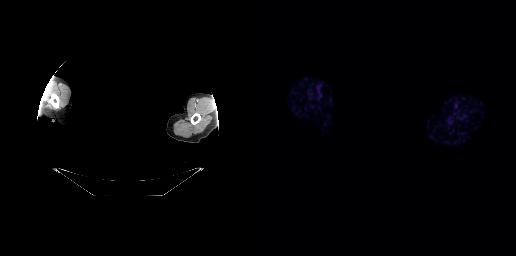
No tumor lesions annotated on this slice. The face region was removed for patient privacy by blanking a rectangle over the head. Left: CT. Right: PSMA PET, same axial level, 68Ga tracer. Slice position z = -222 mm.